Paired axial CT (left) and PSMA PET (right), 18F tracer. Slice 49 of 462. PET matrix 200×200, 4.1 mm in-plane voxel size.
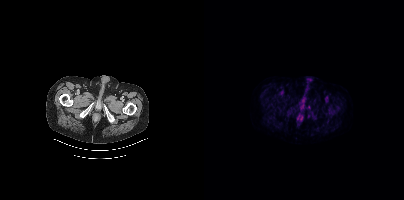
Only PSMA-avid lesion pieces thinner than 2 PET voxels on this slice (not listed).